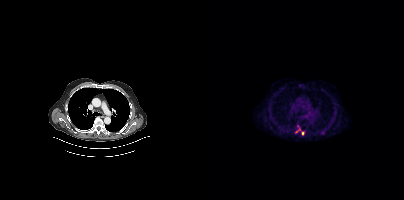
Findings: Coordinates are pixels of the whole 404×200 image, on the PET (right) panel. (showing 2 of 3 foci) PSMA-avid tumor lesion bounding box (x0,y0,x1,y1): [296,129,300,132]. Small PSMA-avid focus (2 to 4 PET voxels across) near (center x, center y): (303, 133).
- Two-panel axial: CT | PSMA PET, 18F-PSMA tracer